modality: PSMA PET/CT | tracer: 18F-PSMA | view: axial | PET matrix: 200×200
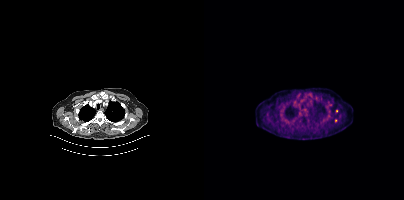
Coordinates are pixels of the whole 404×200 image, on the PET (right) panel. (showing 1 of 2 foci) Small PSMA-avid focus (2 to 4 PET voxels across) near (center x, center y): (335, 120).